Technique: Left: CT. Right: PSMA PET, same axial level, [18F]PSMA-1007 tracer. slice position z = -613 mm. PET matrix 256×256, 2.7 mm in-plane voxel size.
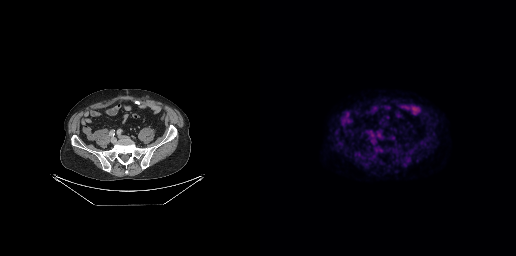
Findings: Only PSMA-avid lesion pieces thinner than 2 PET voxels on this slice (not listed).